Left: CT. Right: PSMA PET, same axial level, [18F]PSMA-1007 tracer. PET matrix 256×256, 2.7 mm in-plane voxel size.
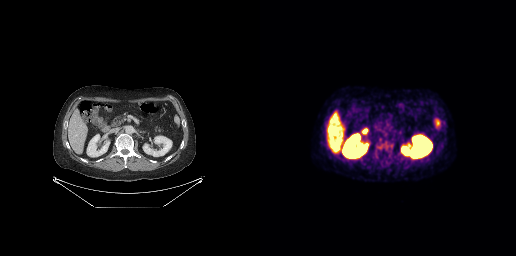
No tumor lesions annotated on this slice.